Paired axial CT (left) and PSMA PET (right), [18F]PSMA-1007 tracer. Slice position z = -364 mm. PET matrix 200×200, 4.1 mm in-plane voxel size.
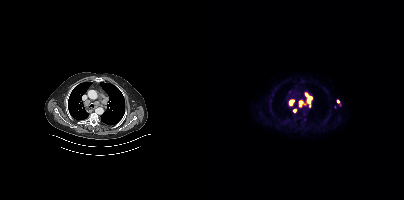
Coordinates are pixels of the whole 404×200 image, on the PET (right) panel. PSMA-avid tumor lesion bounding boxes (x0,y0,x1,y1): [299,92,312,107], [289,99,294,105]. Small PSMA-avid foci (2 to 4 PET voxels across) near (center x, center y): (294, 110), (338, 101).